modality: PSMA PET/CT | tracer: 18F | view: axial
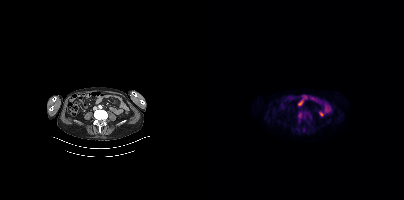
Coordinates are pixels of the whole 404×200 image, on the PET (right) panel. PSMA-avid tumor lesion bounding boxes (x0, y0)-(x1, y1): (298, 112)-(302, 122) | (304, 112)-(311, 118).